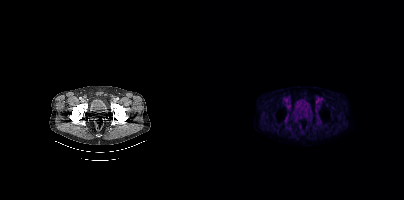
No tumor lesions annotated on this slice.